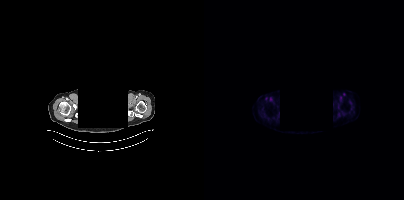
redaction: facial region redacted | modality: PSMA PET/CT | tracer: [18F]PSMA-1007 | view: axial | PET matrix: 200×200
Negative for PSMA-avid disease on this slice.